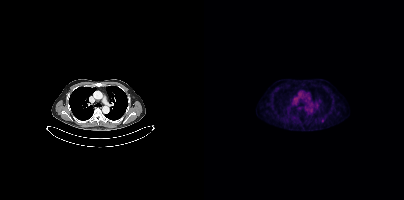
Findings: Coordinates are pixels of the whole 404×200 image, on the PET (right) panel. PSMA-avid tumor lesion bounding box (x1, y1, x2, y2): x1=321 y1=118 x2=324 y2=122.
- Left: CT. Right: PSMA PET, same axial level, [18F]PSMA-1007 tracer
- PET matrix 200×200, 4.1 mm in-plane voxel size